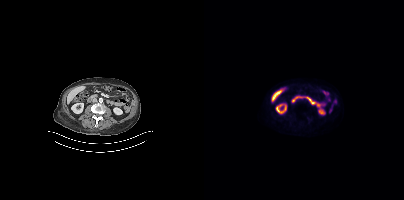
No tumor lesions annotated on this slice.
modality: PSMA PET/CT | tracer: 18F | view: axial | PET matrix: 200×200